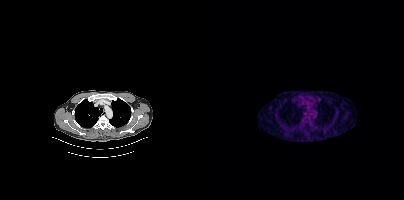
Findings: No PSMA-avid tumor lesions on this slice.
Technique: Left: CT. Right: PSMA PET, same axial level, [18F]PSMA-1007 tracer. slice 339 of 448. PET matrix 200×200, 4.1 mm in-plane voxel size.